- Left: CT. Right: PSMA PET, same axial level, [18F]PSMA-1007 tracer
- slice 162 of 299
- PET matrix 256×256, 2.7 mm in-plane voxel size
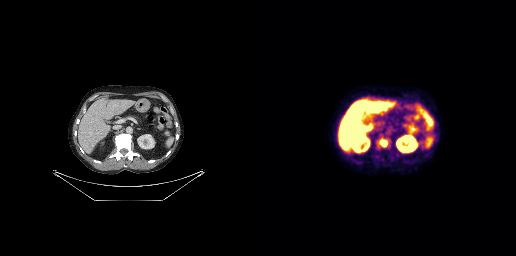
Findings: Coordinates are pixels of the whole 516×256 image, on the PET (right) panel. PSMA-avid tumor lesion bounding box (x1, y1, x2, y2): x1=380 y1=140 x2=387 y2=146.